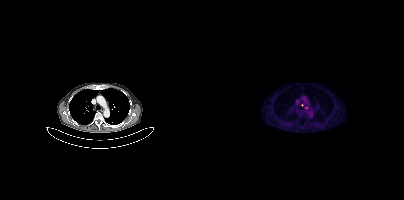
Coordinates are pixels of the whole 404×200 image, on the PET (right) panel. Small PSMA-avid foci (2 to 4 PET voxels across) near (center x, center y): (306, 107); (302, 104).